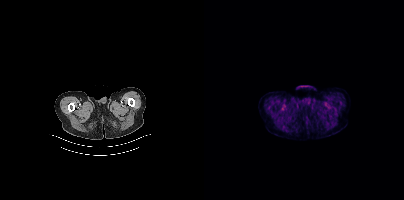
Findings: No PSMA-avid tumor lesions on this slice.
- Two-panel axial: CT | PSMA PET, 18F-PSMA tracer
- slice 33 of 397